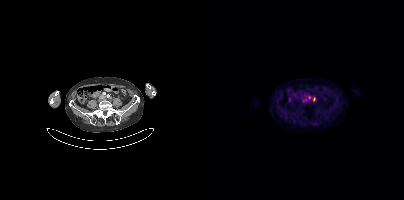
modality: PSMA PET/CT | tracer: [18F]PSMA-1007 | view: axial | PET matrix: 200×200
Coordinates are pixels of the whole 404×200 image, on the PET (right) panel. (showing 2 of 3 foci) PSMA-avid tumor lesion bounding box (x0,y0,x1,y1): [313,97,315,101]. Small PSMA-avid focus (2 to 4 PET voxels across) near (center x, center y): (309, 97).